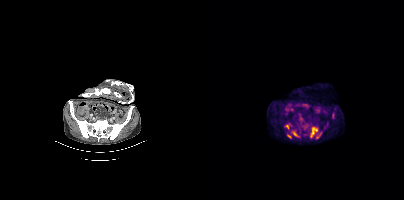
Coordinates are pixels of the whole 404×200 image, on the PET (right) panel. PSMA-avid tumor lesion bounding boxes:
| # | x0 | y0 | x1 | y1 |
|---|---|---|---|---|
| 1 | 310 | 126 | 321 | 138 |
| 2 | 291 | 130 | 299 | 137 |
| 3 | 332 | 113 | 334 | 118 |
| 4 | 287 | 134 | 291 | 138 |
Small PSMA-avid focus (2 to 4 PET voxels across) near (center x, center y): (287, 126).
Paired axial CT (left) and PSMA PET (right), 18F tracer. Slice 102 of 403.